Paired axial CT (left) and PSMA PET (right), 68Ga tracer. Acquired on Siemens Biograph mCT Flow 20. Slice 343 of 373. PET matrix 200×200, 4.1 mm in-plane voxel size. Head region blanked for anonymization (face removed).
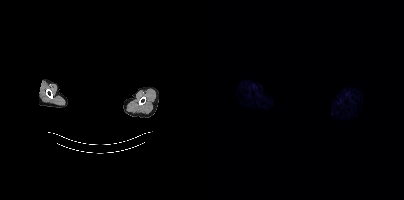
No PSMA-avid tumor lesions on this slice.